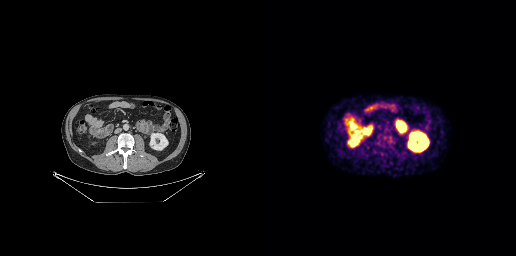
{"modality":"PSMA PET/CT","view":"axial","tracer":"[18F]PSMA-1007","image_size":[516,256],"boxes_on":"pet_panel","coord_format":"x0,y0,x1,y1","lesion_bboxes":[[379,135,395,144]],"small_foci_centers":[[378,145]]}